Technique: Left: CT. Right: PSMA PET, same axial level, [18F]PSMA-1007 tracer.
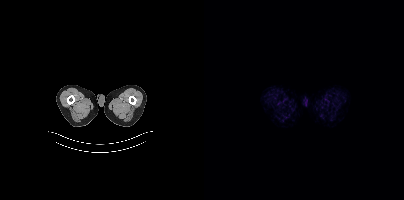
Findings: This slice has no annotated PSMA-avid lesion.